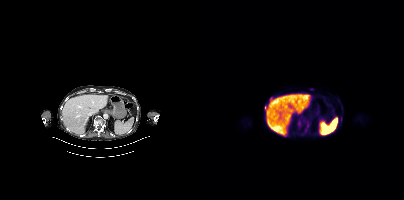
Two-panel axial: CT | PSMA PET, 18F-PSMA tracer. PET matrix 200×200, 4.1 mm in-plane voxel size. Coordinates are pixels of the whole 404×200 image, on the PET (right) panel. PSMA-avid tumor lesion bounding boxes (x1, y1, x2, y2): x1=297 y1=121 x2=301 y2=125; x1=306 y1=122 x2=309 y2=131; x1=264 y1=106 x2=267 y2=111; x1=309 y1=88 x2=314 y2=90; x1=341 y1=116 x2=342 y2=121.